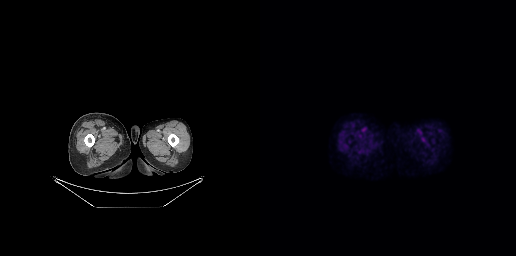
Left: CT. Right: PSMA PET, same axial level, [18F]PSMA-1007 tracer. Acquired on GE Discovery 690. Slice 27 of 263. This slice has no annotated PSMA-avid lesion.